- Two-panel axial: CT | PSMA PET, 18F tracer
- acquired on Siemens Biograph mCT Flow 20
- slice 349 of 431
- PET matrix 200×200, 4.1 mm in-plane voxel size
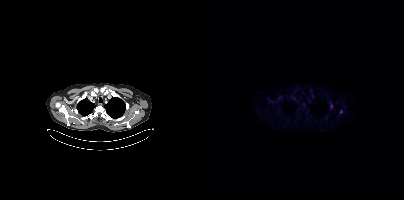
Findings: Coordinates are pixels of the whole 404×200 image, on the PET (right) panel. PSMA-avid tumor lesion bounding box (x0, y0)-(x1, y1): (330, 104)-(332, 108). Small PSMA-avid foci (2 to 4 PET voxels across) near (center x, center y): (326, 117); (341, 111).